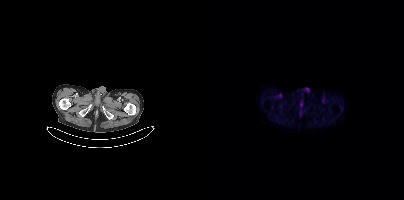
Paired axial CT (left) and PSMA PET (right), [18F]PSMA-1007 tracer. Acquired on Siemens Biograph mCT Flow 20. PET matrix 200×200, 4.1 mm in-plane voxel size. Negative for PSMA-avid disease on this slice.